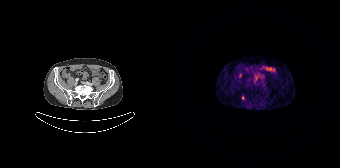
Findings: Coordinates are pixels of the whole 340×168 image, on the PET (right) panel. Small PSMA-avid focus (2 to 4 PET voxels across) near (center x, center y): (243, 97).
- Two-panel axial: CT | PSMA PET, [68Ga]Ga-PSMA-11 tracer
- acquired on Siemens Biograph 64-4R TruePoint
- PET matrix 168×168, 4.1 mm in-plane voxel size